- Paired axial CT (left) and PSMA PET (right), [18F]PSMA-1007 tracer
- slice 290 of 403
- PET matrix 200×200, 4.1 mm in-plane voxel size
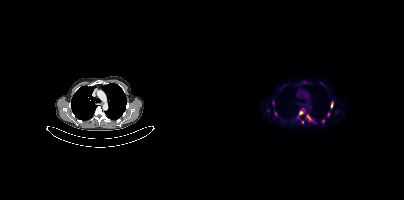
Findings: Coordinates are pixels of the whole 404×200 image, on the PET (right) panel. (showing 9 of 12 foci) PSMA-avid tumor lesion bounding boxes (x0,y0,x1,y1): [297,108,304,117], [306,114,312,121], [330,101,333,108], [327,112,330,116]. Small PSMA-avid foci (2 to 4 PET voxels across) near (center x, center y): (323, 121), (273, 102), (276, 113), (302, 122), (321, 83).